Two-panel axial: CT | PSMA PET, [68Ga]Ga-PSMA-11 tracer. Acquired on Siemens Biograph mCT Flow 20. Slice position z = -1154 mm. PET matrix 200×200, 4.1 mm in-plane voxel size.
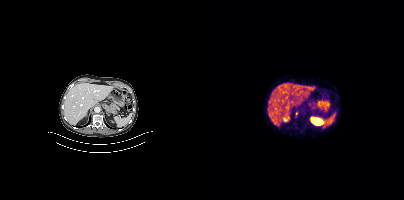
Coordinates are pixels of the whole 404×200 image, on the PET (right) panel. Small PSMA-avid focus (2 to 4 PET voxels across) near (center x, center y): (296, 113).